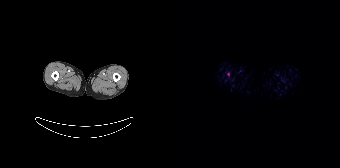
Coordinates are pixels of the whole 340×168 image, on the PET (right) panel. Small PSMA-avid focus (2 to 4 PET voxels across) near (center x, center y): (228, 74).